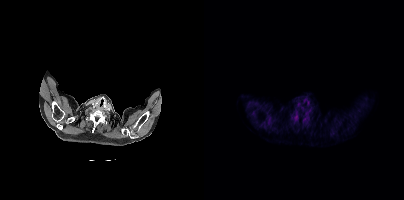
No tumor lesions annotated on this slice.